Left: CT. Right: PSMA PET, same axial level, 18F tracer. PET matrix 200×200, 4.1 mm in-plane voxel size.
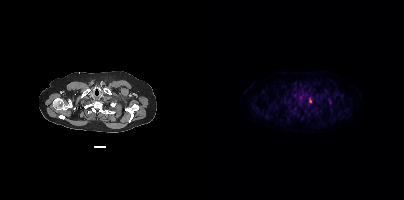
Coordinates are pixels of the whole 404×200 image, on the PET (right) panel. Small PSMA-avid foci (2 to 4 PET voxels across) near (center x, center y): (330, 103) | (330, 99).